Technique: Left: CT. Right: PSMA PET, same axial level, 68Ga-PSMA tracer. acquired on Siemens Biograph 64-4R TruePoint. PET matrix 168×168, 4.1 mm in-plane voxel size.
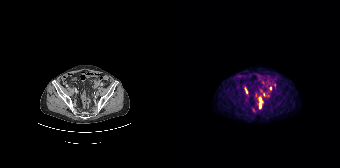
Findings: Coordinates are pixels of the whole 340×168 image, on the PET (right) panel. (showing 5 of 6 foci) PSMA-avid tumor lesion bounding boxes (x0,y0,x1,y1): [244,87,247,93], [259,104,261,108], [259,98,261,102]. Small PSMA-avid foci (2 to 4 PET voxels across) near (center x, center y): (264, 95), (270, 88).